Two-panel axial: CT | PSMA PET, 18F tracer. PET matrix 200×200, 4.1 mm in-plane voxel size.
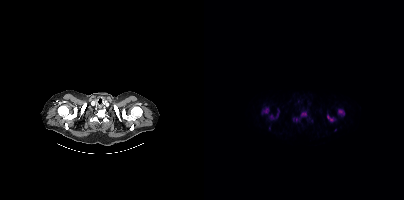
Coordinates are pixels of the whole 404×200 image, on the PET (right) panel. PSMA-avid tumor lesion bounding boxes (partial; 1 more focus not listed):
| # | x0 | y0 | x1 | y1 |
|---|---|---|---|---|
| 1 | 269 | 109 | 279 | 119 |
| 2 | 261 | 107 | 269 | 114 |
| 3 | 338 | 109 | 344 | 115 |
| 4 | 327 | 114 | 335 | 121 |
| 5 | 301 | 112 | 306 | 116 |
Small PSMA-avid foci (2 to 4 PET voxels across) near (center x, center y): (296, 119); (293, 119); (269, 127).